Paired axial CT (left) and PSMA PET (right), 18F tracer. Slice 42 of 444. PET matrix 200×200, 4.1 mm in-plane voxel size.
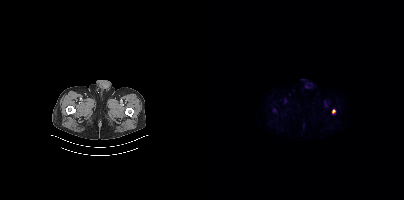
Coordinates are pixels of the whole 404×200 image, on the PET (right) panel. PSMA-avid tumor lesion bounding boxes:
| # | x0 | y0 | x1 | y1 |
|---|---|---|---|---|
| 1 | 332 | 109 | 335 | 113 |